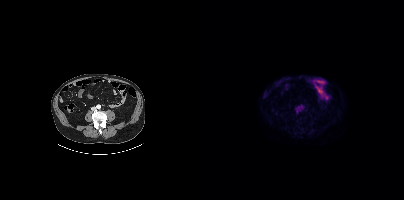
No PSMA-avid tumor lesions on this slice.